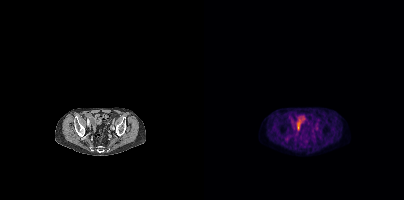
This slice has no annotated PSMA-avid lesion.
modality: PSMA PET/CT | tracer: 18F-PSMA | view: axial